Two-panel axial: CT | PSMA PET, [68Ga]Ga-PSMA-11 tracer.
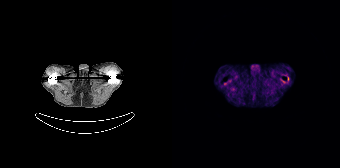
Negative for PSMA-avid disease on this slice.